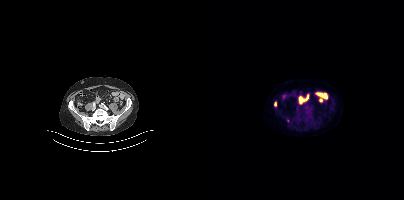
- Two-panel axial: CT | PSMA PET, [18F]PSMA-1007 tracer
- slice position z = -880 mm
Findings: Coordinates are pixels of the whole 404×200 image, on the PET (right) panel. PSMA-avid tumor lesion bounding box (x0,y0,x1,y1): [274,101,276,106].